modality: PSMA PET/CT | tracer: 18F | view: axial
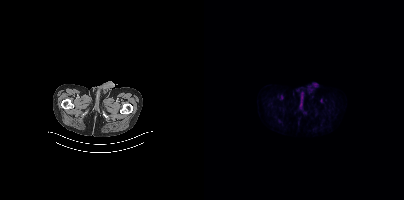
This slice has no annotated PSMA-avid lesion.